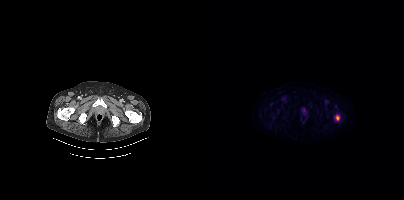
Findings: Coordinates are pixels of the whole 404×200 image, on the PET (right) panel. Small PSMA-avid focus (2 to 4 PET voxels across) near (center x, center y): (337, 117).
- Two-panel axial: CT | PSMA PET, [18F]PSMA-1007 tracer
- slice position z = -1450 mm
- PET matrix 200×200, 4.1 mm in-plane voxel size